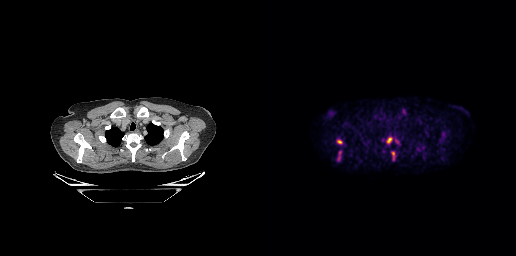
Coordinates are pixels of the whole 516×256 image, on the PET (right) panel. PSMA-avid tumor lesion bounding boxes (x0,y0,x1,y1): [386,137,392,143] [336,139,342,144] [337,151,341,160] [391,151,394,160]. Small PSMA-avid foci (2 to 4 PET voxels across) near (center x, center y): (397, 141) (382, 139).